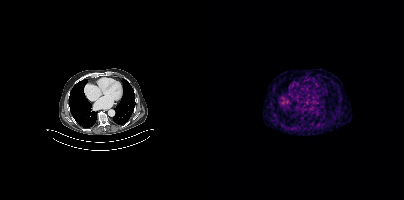
Two-panel axial: CT | PSMA PET, 68Ga tracer. Acquired on Siemens Biograph mCT Flow 20. Slice 275 of 419. PET matrix 200×200, 4.1 mm in-plane voxel size. Negative for PSMA-avid disease on this slice.